Two-panel axial: CT | PSMA PET, 18F tracer. Slice 224 of 299.
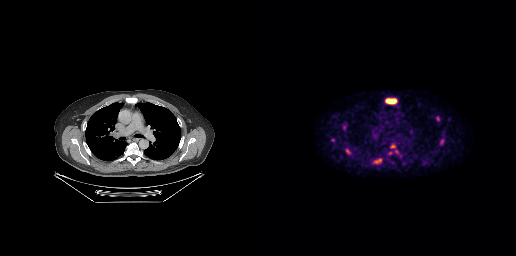
Coordinates are pixels of the whole 516×256 image, on the PET (right) panel. (showing 6 of 8 foci) PSMA-avid tumor lesion bounding boxes (x1, y1, x2, y2): x1=385 y1=98 x2=396 y2=104; x1=440 y1=139 x2=444 y2=144; x1=436 y1=116 x2=439 y2=121; x1=346 y1=149 x2=349 y2=153. Small PSMA-avid foci (2 to 4 PET voxels across) near (center x, center y): (392, 146); (376, 161).